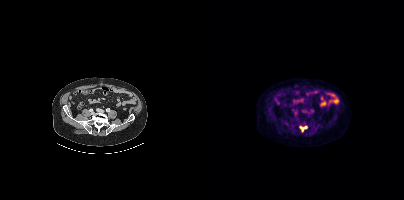
{"modality":"PSMA PET/CT","view":"axial","tracer":"18F-PSMA","image_size":[404,200],"boxes_on":"pet_panel","coord_format":"x0,y0,x1,y1","lesion_bboxes":[[299,126,307,132]]}